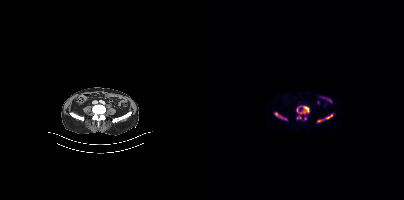
Coordinates are pixels of the whole 404×200 image, on the PET (right) panel. PSMA-avid tumor lesion bounding boxes (x0, y0)-(x1, y1): (296, 106)-(309, 114) / (275, 112)-(283, 118) / (325, 114)-(332, 118) / (317, 119)-(322, 122) / (297, 116)-(301, 119). Small PSMA-avid foci (2 to 4 PET voxels across) near (center x, center y): (305, 118) / (285, 119).